Technique: Paired axial CT (left) and PSMA PET (right), [68Ga]Ga-PSMA-11 tracer. acquired on Siemens Biograph 64-4R TruePoint. slice 78 of 195.
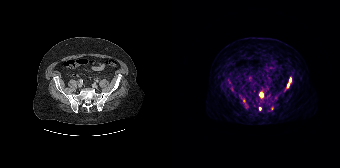
Findings: Coordinates are pixels of the whole 340×168 image, on the PET (right) panel. (showing 3 of 4 foci) PSMA-avid tumor lesion bounding boxes (x1, y1, x2, y2): x1=287 y1=77 x2=291 y2=87 | x1=259 y1=92 x2=263 y2=97. Small PSMA-avid focus (2 to 4 PET voxels across) near (center x, center y): (260, 108).